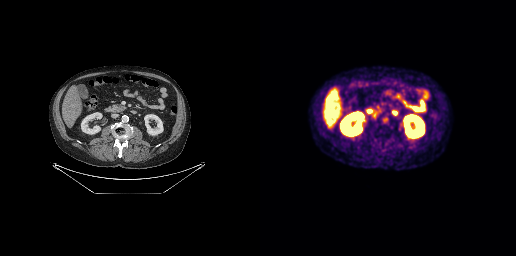
Findings: This slice has no annotated PSMA-avid lesion.
- Two-panel axial: CT | PSMA PET, 18F tracer
- PET matrix 256×256, 2.7 mm in-plane voxel size